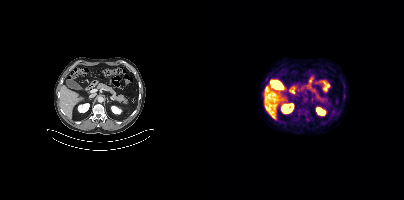
{"modality":"PSMA PET/CT","view":"axial","tracer":"18F","image_size":[404,200],"boxes_on":"pet_panel","coord_format":"x0,y0,x1,y1","psma_avid_lesions":false}